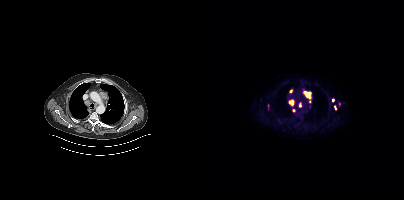
{"modality":"PSMA PET/CT","view":"axial","tracer":"18F","image_size":[404,200],"boxes_on":"pet_panel","coord_format":"x0,y0,x1,y1","lesion_bboxes":[[303,91,311,102],[288,99,294,105],[299,103,301,107]],"small_foci_centers":[[291,90],[293,110],[333,100],[335,107],[268,105]]}